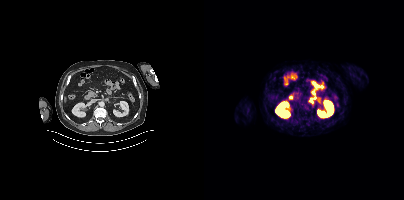
{"modality":"PSMA PET/CT","view":"axial","tracer":"68Ga","image_size":[404,200],"boxes_on":"pet_panel","coord_format":"x0,y0,x1,y1","psma_avid_lesions":false}